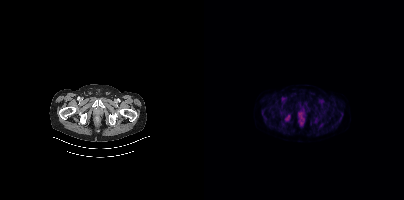
modality: PSMA PET/CT | tracer: 18F-PSMA | view: axial
Coordinates are pixels of the whole 404×200 image, on the PET (right) panel. Small PSMA-avid focus (2 to 4 PET voxels across) near (center x, center y): (299, 113).